An anonymization step blacked out a rectangle over the head in this scan. Paired axial CT (left) and PSMA PET (right), 18F-PSMA tracer. Acquired on Siemens Biograph mCT Flow 20. Slice 414 of 464. PET matrix 200×200, 4.1 mm in-plane voxel size.
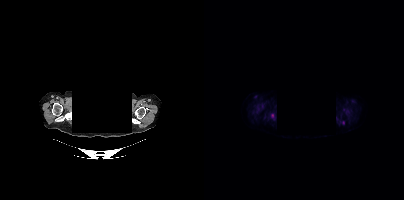
Coordinates are pixels of the whole 404×200 image, on the PET (right) panel. PSMA-avid tumor lesion bounding box (x0,y0,x1,y1): [339,119,343,124]. Small PSMA-avid focus (2 to 4 PET voxels across) near (center x, center y): (272, 115).